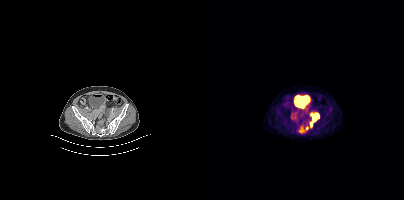
Coordinates are pixels of the whole 404×200 image, on the PET (right) panel. PSMA-avid tumor lesion bounding boxes (x1, y1, x2, y2): x1=299 y1=126 x2=308 y2=132 / x1=291 y1=112 x2=296 y2=119 / x1=313 y1=113 x2=319 y2=121 / x1=305 y1=109 x2=310 y2=114 / x1=310 y1=122 x2=312 y2=127.